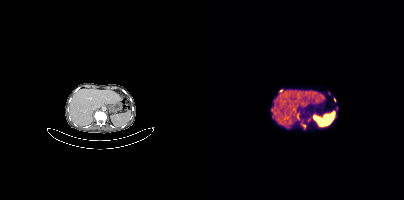
Coordinates are pixels of the whole 404×200 image, on the PET (right) panel. (showing 6 of 7 foci) PSMA-avid tumor lesion bounding boxes (x0, y0)-(x1, y1): (302, 125)-(306, 129) | (271, 107)-(273, 111) | (297, 115)-(299, 119). Small PSMA-avid foci (2 to 4 PET voxels across) near (center x, center y): (281, 91) | (334, 99) | (336, 108).